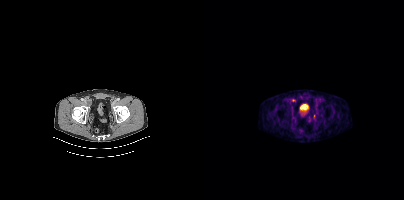
Two-panel axial: CT | PSMA PET, 18F-PSMA tracer. PET matrix 200×200, 4.1 mm in-plane voxel size. Coordinates are pixels of the whole 404×200 image, on the PET (right) panel. PSMA-avid tumor lesion bounding box (x0,y0,x1,y1): [291,98,295,101]. Small PSMA-avid focus (2 to 4 PET voxels across) near (center x, center y): (314, 115).